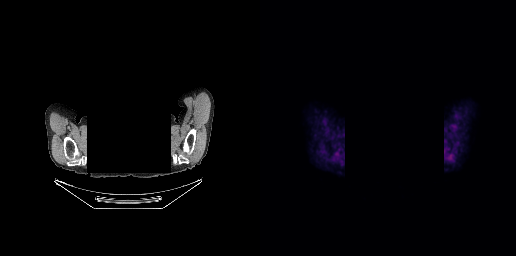
{"modality":"PSMA PET/CT","view":"axial","tracer":"[18F]PSMA-1007","image_size":[516,256],"boxes_on":"pet_panel","coord_format":"x0,y0,x1,y1","deidentification":"head region blanked (face removed)","psma_avid_lesions":false}